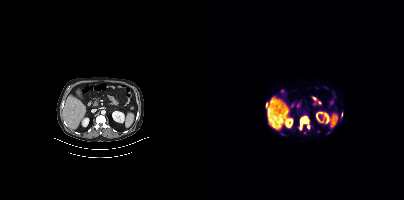
Coordinates are pixels of the whole 404×200 image, on the PET (right) panel. (showing 3 of 4 foci) PSMA-avid tumor lesion bounding box (x0,y0,x1,y1): [300,116,308,129]. Small PSMA-avid foci (2 to 4 PET voxels across) near (center x, center y): (308, 126), (266, 104). Paired axial CT (left) and PSMA PET (right), 18F tracer. Acquired on Siemens Biograph mCT Flow 20.